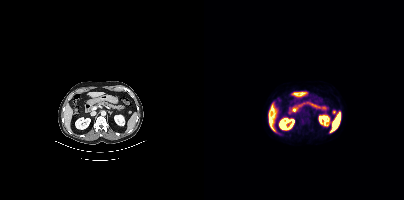
{"modality":"PSMA PET/CT","view":"axial","tracer":"18F-PSMA","image_size":[404,200],"boxes_on":"pet_panel","coord_format":"x0,y0,x1,y1","lesion_bboxes":[],"small_foci_centers":[[334,112]]}